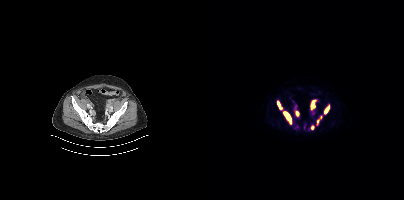
Findings: Coordinates are pixels of the whole 404×200 image, on the PET (right) panel. PSMA-avid tumor lesion bounding boxes (x1, y1, x2, y2): x1=283 y1=111 x2=291 y2=124 | x1=310 y1=100 x2=316 y2=109 | x1=324 y1=104 x2=329 y2=114 | x1=277 y1=101 x2=282 y2=109 | x1=295 y1=111 x2=299 y2=116 | x1=317 y1=116 x2=321 y2=124. Small PSMA-avid focus (2 to 4 PET voxels across) near (center x, center y): (312, 127).
Technique: Two-panel axial: CT | PSMA PET, 18F-PSMA tracer. acquired on Siemens Biograph mCT Flow 20. slice position z = -1529 mm. PET matrix 200×200, 4.1 mm in-plane voxel size.